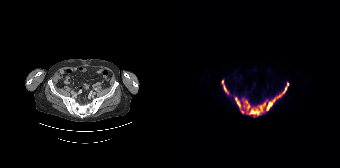
Paired axial CT (left) and PSMA PET (right), 18F tracer. PET matrix 168×168, 4.1 mm in-plane voxel size.
Coordinates are pixels of the whole 340×168 image, on the PET (right) panel. PSMA-avid tumor lesion bounding boxes (partial; 1 more focus not listed):
| # | x0 | y0 | x1 | y1 |
|---|---|---|---|---|
| 1 | 234 | 82 | 289 | 117 |
| 2 | 221 | 79 | 229 | 94 |